- Left: CT. Right: PSMA PET, same axial level, 18F tracer
- PET matrix 200×200, 4.1 mm in-plane voxel size
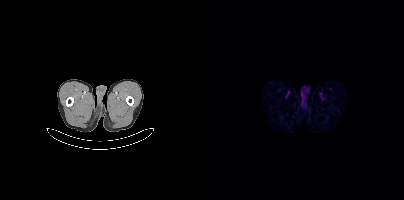
Findings: Negative for PSMA-avid disease on this slice.